Two-panel axial: CT | PSMA PET, [18F]PSMA-1007 tracer. PET matrix 256×256, 2.7 mm in-plane voxel size.
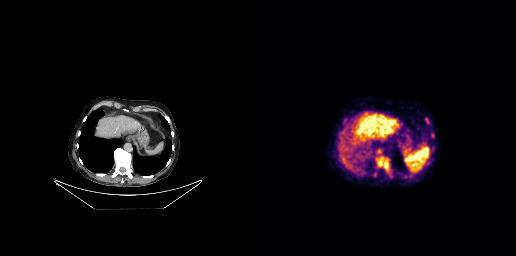
Coordinates are pixels of the whole 516×256 image, on the PET (right) panel. PSMA-avid tumor lesion bounding boxes (partial; 1 more focus not listed):
| # | x0 | y0 | x1 | y1 |
|---|---|---|---|---|
| 1 | 378 | 157 | 388 | 169 |
| 2 | 425 | 118 | 429 | 124 |
| 3 | 431 | 133 | 434 | 138 |